modality: PSMA PET/CT | tracer: 18F-PSMA | view: axial
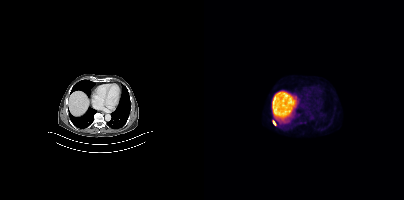
Coordinates are pixels of the whole 404×200 image, on the PET (right) panel. PSMA-avid tumor lesion bounding box (x0,y0,x1,y1): [272,120,277,126].